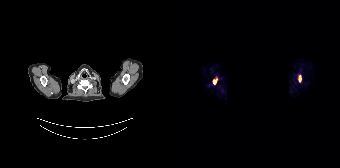
{"modality":"PSMA PET/CT","view":"axial","tracer":"68Ga-PSMA","image_size":[340,168],"boxes_on":"pet_panel","coord_format":"x0,y0,x1,y1","lesion_bboxes":[[213,77,217,83]],"small_foci_centers":[[299,79]],"redaction":"black rectangle is a privacy mask"}